- Left: CT. Right: PSMA PET, same axial level, [18F]PSMA-1007 tracer
- acquired on Siemens Biograph mCT Flow 20
- PET matrix 200×200, 4.1 mm in-plane voxel size
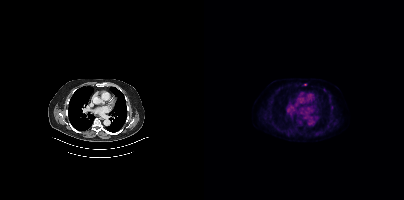
Findings: Coordinates are pixels of the whole 404×200 image, on the PET (right) panel. Small PSMA-avid focus (2 to 4 PET voxels across) near (center x, center y): (305, 84).